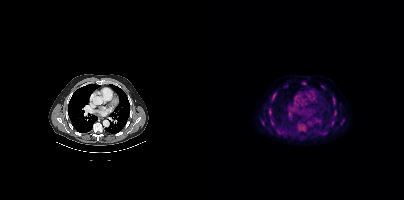
Findings: Coordinates are pixels of the whole 404×200 image, on the PET (right) panel. (showing 9 of 10 foci) PSMA-avid tumor lesion bounding boxes (x0, y0)-(x1, y1): (341, 120)-(343, 124); (269, 110)-(270, 114). Small PSMA-avid foci (2 to 4 PET voxels across) near (center x, center y): (303, 83); (274, 93); (273, 123); (333, 97); (335, 111); (332, 122); (262, 122).
Technique: Paired axial CT (left) and PSMA PET (right), 18F-PSMA tracer.